- Two-panel axial: CT | PSMA PET, 68Ga tracer
- slice position z = -918 mm
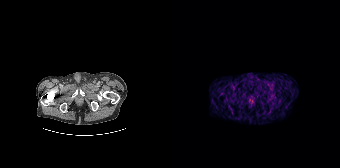
Findings: No PSMA-avid tumor lesions on this slice.